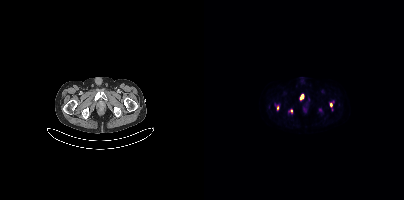
Coordinates are pixels of the whole 404×200 image, on the PET (right) panel. (showing 3 of 5 foci) PSMA-avid tumor lesion bounding box (x0,y0,x1,y1): [300,94,303,99]. Small PSMA-avid foci (2 to 4 PET voxels across) near (center x, center y): (330, 104) (277, 108). Paired axial CT (left) and PSMA PET (right), 18F-PSMA tracer. Acquired on Siemens Biograph mCT Flow 20. Slice position z = -146 mm. PET matrix 200×200, 4.1 mm in-plane voxel size.